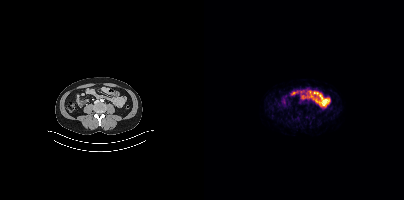
{"image_size":[404,200],"boxes_on":"pet_panel","coord_format":"x0,y0,x1,y1","psma_avid_lesions":false,"modality":"PSMA PET/CT","view":"axial","tracer":"[68Ga]Ga-PSMA-11"}